modality: PSMA PET/CT | tracer: 18F | view: axial
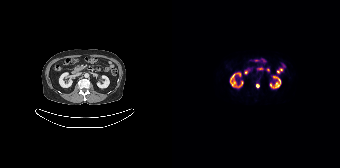
Coordinates are pixels of the whole 340×168 image, on the PET (right) panel. Small PSMA-avid focus (2 to 4 PET voxels across) near (center x, center y): (257, 85).